Two-panel axial: CT | PSMA PET, 18F tracer. PET matrix 200×200, 4.1 mm in-plane voxel size.
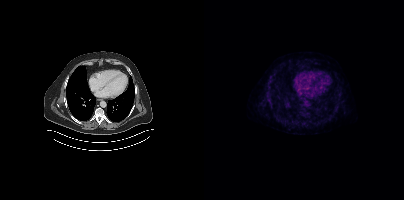
Negative for PSMA-avid disease on this slice.